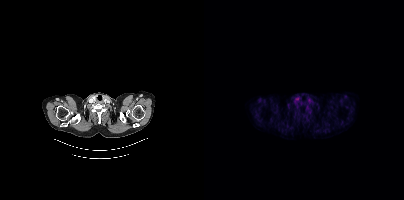
No tumor lesions annotated on this slice.